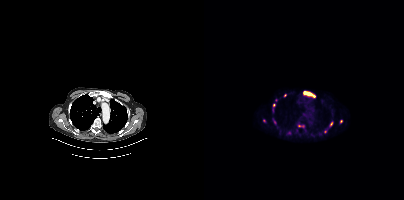
{"modality":"PSMA PET/CT","view":"axial","tracer":"[68Ga]Ga-PSMA-11","image_size":[404,200],"boxes_on":"pet_panel","coord_format":"x0,y0,x1,y1","partial":true,"lesion_bboxes":[[304,92,315,97],[299,125,304,127]],"small_foci_centers":[[331,123],[341,121],[285,95],[273,105],[274,120]]}